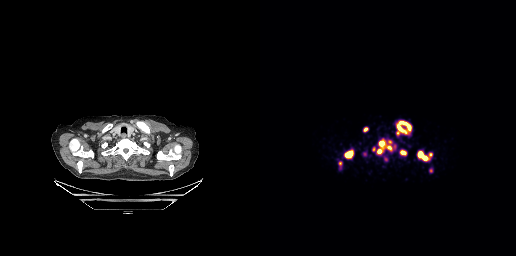
Coordinates are pixels of the whole 516×256 image, on the PET (right) panel. (showing 9 of 10 foci) PSMA-avid tumor lesion bounding boxes (x0, y0)-(x1, y1): (396, 120)-(411, 134) / (418, 151)-(427, 160) / (345, 151)-(352, 157) / (400, 150)-(406, 155) / (363, 127)-(368, 131) / (380, 141)-(383, 145) / (378, 149)-(381, 153). Small PSMA-avid foci (2 to 4 PET voxels across) near (center x, center y): (389, 147) / (364, 154). Left: CT. Right: PSMA PET, same axial level, 68Ga tracer. PET matrix 256×256, 2.7 mm in-plane voxel size.